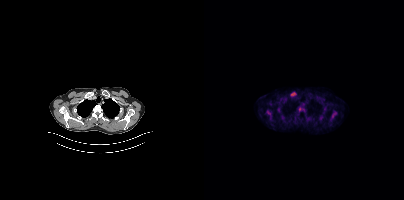
Findings: Coordinates are pixels of the whole 404×200 image, on the PET (right) panel. (showing 4 of 5 foci) PSMA-avid tumor lesion bounding boxes (x0, y0)-(x1, y1): (330, 111)-(337, 120) | (267, 110)-(270, 115). Small PSMA-avid foci (2 to 4 PET voxels across) near (center x, center y): (321, 117) | (324, 108).
- Left: CT. Right: PSMA PET, same axial level, [18F]PSMA-1007 tracer
- acquired on Siemens Biograph mCT Flow 20